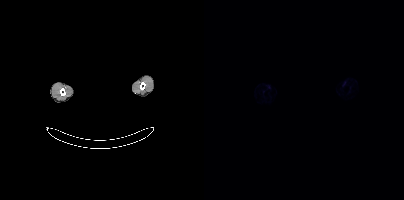
Technique: Left: CT. Right: PSMA PET, same axial level, [68Ga]Ga-PSMA-11 tracer. acquired on Siemens Biograph mCT Flow 20. PET matrix 200×200, 4.1 mm in-plane voxel size.
Note: De-identified by setting a box covering the face to black before release.
Findings: No PSMA-avid tumor lesions on this slice.